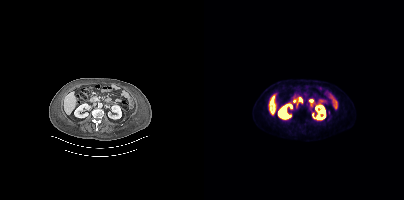
Findings: No PSMA-avid tumor lesions on this slice.
- Paired axial CT (left) and PSMA PET (right), 18F tracer
- acquired on Siemens Biograph mCT Flow 20
- slice 148 of 344
- PET matrix 200×200, 4.1 mm in-plane voxel size